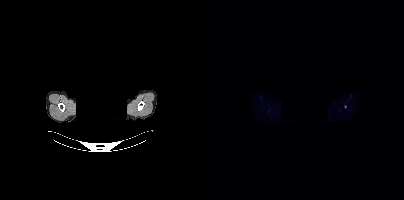
Findings: Coordinates are pixels of the whole 404×200 image, on the PET (right) panel. Small PSMA-avid focus (2 to 4 PET voxels across) near (center x, center y): (345, 106).
- privacy masking over the head, with the pixels inside a rectangle set to black
- Two-panel axial: CT | PSMA PET, 18F tracer
- acquired on Siemens Biograph mCT Flow 20
- slice position z = -282 mm